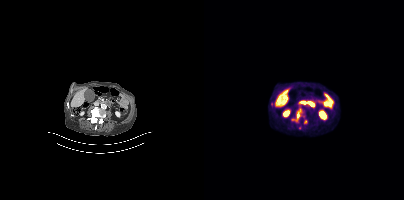
Technique: Left: CT. Right: PSMA PET, same axial level, 18F-PSMA tracer. slice position z = -1330 mm. PET matrix 200×200, 4.1 mm in-plane voxel size.
Findings: Coordinates are pixels of the whole 404×200 image, on the PET (right) panel. PSMA-avid tumor lesion bounding box (x0,y0,x1,y1): [292,116,307,124]. Small PSMA-avid focus (2 to 4 PET voxels across) near (center x, center y): (300, 128).